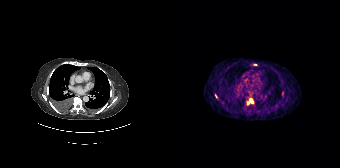
modality: PSMA PET/CT | tracer: [68Ga]Ga-PSMA-11 | view: axial | PET matrix: 168×168
Coordinates are pixels of the whole 340×168 image, on the PET (right) panel. (showing 3 of 4 foci) PSMA-avid tumor lesion bounding box (x0,y0,x1,y1): [247,98,253,103]. Small PSMA-avid foci (2 to 4 PET voxels across) near (center x, center y): (216, 95) (255, 64).